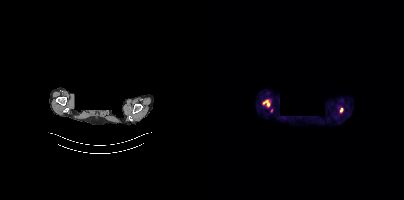
Paired axial CT (left) and PSMA PET (right), 18F tracer. PET matrix 200×200, 4.1 mm in-plane voxel size. A rectangle over the head was blacked out to remove identifiable facial features. No tumor lesions annotated on this slice.